Left: CT. Right: PSMA PET, same axial level, 18F-PSMA tracer. Slice position z = -947 mm.
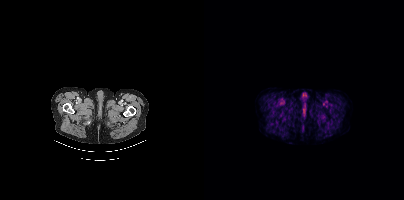
No PSMA-avid tumor lesions on this slice.